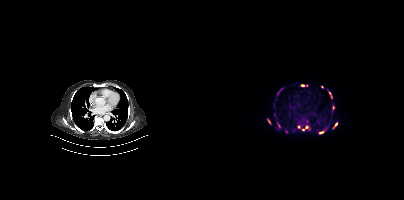
Coordinates are pixels of the whole 404×200 image, on the PET (right) panel. (showing 10 of 11 foci) PSMA-avid tumor lesion bounding boxes (x0, y0)-(x1, y1): (302, 125)-(308, 130); (327, 89)-(332, 97); (277, 123)-(280, 128); (267, 119)-(270, 123); (319, 131)-(323, 133); (278, 89)-(281, 93). Small PSMA-avid foci (2 to 4 PET voxels across) near (center x, center y): (336, 124); (333, 107); (302, 85); (298, 127). Two-panel axial: CT | PSMA PET, 68Ga-PSMA tracer.